Two-panel axial: CT | PSMA PET, [18F]PSMA-1007 tracer.
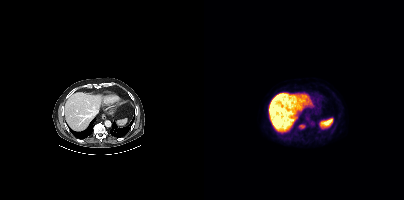
Coordinates are pixels of the whole 404×200 image, on the PET (right) panel. PSMA-avid tumor lesion bounding box (x0,y0,x1,y1): [300,125,304,127].